- Two-panel axial: CT | PSMA PET, 68Ga-PSMA tracer
- acquired on Siemens Biograph 64-4R TruePoint
- slice position z = -672 mm
- PET matrix 168×168, 4.1 mm in-plane voxel size
- privacy masking over the head, with the pixels inside a rectangle set to black
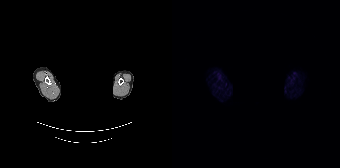
Findings: No PSMA-avid tumor lesions on this slice.